Part of this slice was blanked for de-identification. Paired axial CT (left) and PSMA PET (right), [18F]PSMA-1007 tracer. PET matrix 256×256, 2.7 mm in-plane voxel size.
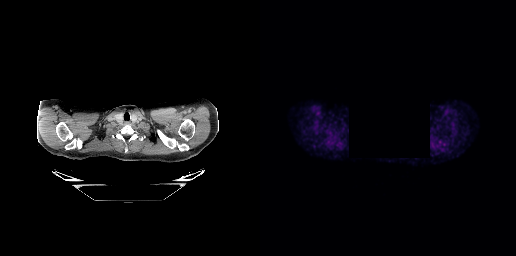
No tumor lesions annotated on this slice.